Technique: Two-panel axial: CT | PSMA PET, 18F tracer. slice position z = -1520 mm. PET matrix 200×200, 4.1 mm in-plane voxel size.
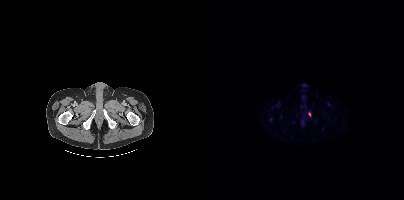
Findings: Coordinates are pixels of the whole 404×200 image, on the PET (right) panel. PSMA-avid tumor lesion bounding box (x1, y1, x2, y2): x1=308 y1=112 x2=310 y2=116.